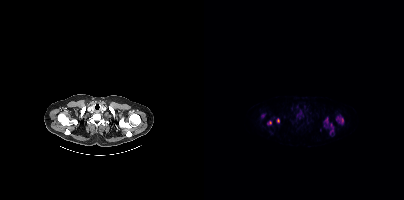
Coordinates are pixels of the whole 404×200 image, on the PET (right) panel. (showing 5 of 7 foci) PSMA-avid tumor lesion bounding boxes (x1, y1, x2, y2): x1=336 y1=115 x2=343 y2=124 / x1=330 y1=123 x2=333 y2=134 / x1=324 y1=117 x2=328 y2=124. Small PSMA-avid foci (2 to 4 PET voxels across) near (center x, center y): (278, 120) / (270, 122).